modality: PSMA PET/CT | tracer: 18F | view: axial
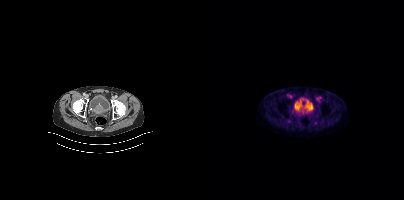
Coordinates are pixels of the whole 404×200 image, on the PET (right) panel. PSMA-avid tumor lesion bounding box (x0, y0)-(x1, y1): (298, 105)-(308, 113).